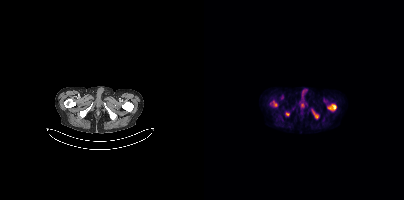
Coordinates are pixels of the whole 404×200 image, on the PET (right) panel. PSMA-avid tumor lesion bounding boxes (x0,y0,x1,y1): [328,104,336,110] [273,101,277,106] [313,112,318,118]. Small PSMA-avid focus (2 to 4 PET voxels across) near (center x, center y): (287, 113).